Technique: Two-panel axial: CT | PSMA PET, [18F]PSMA-1007 tracer. PET matrix 200×200, 4.1 mm in-plane voxel size.
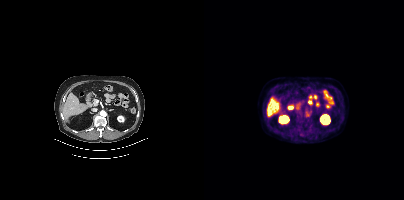
Findings: No tumor lesions annotated on this slice.